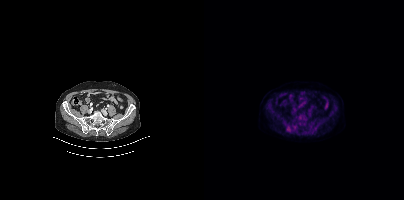
modality: PSMA PET/CT | tracer: 18F | view: axial
Coordinates are pixels of the whole 404×200 image, on the PET (right) panel. PSMA-avid tumor lesion bounding box (x0, y0)-(x1, y1): (286, 126)-(291, 131).